Technique: Left: CT. Right: PSMA PET, same axial level, 18F-PSMA tracer.
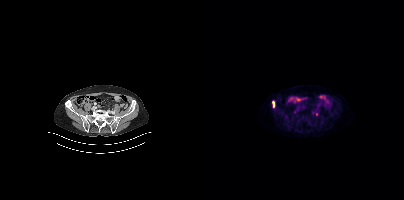
Findings: Coordinates are pixels of the whole 404×200 image, on the PET (right) panel. PSMA-avid tumor lesion bounding box (x0, y0)-(x1, y1): (273, 101)-(274, 106).